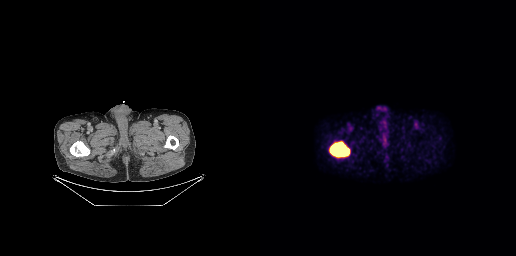
{"modality":"PSMA PET/CT","view":"axial","tracer":"[18F]PSMA-1007","image_size":[516,256],"boxes_on":"pet_panel","coord_format":"x0,y0,x1,y1","lesion_bboxes":[[329,140,350,158]]}